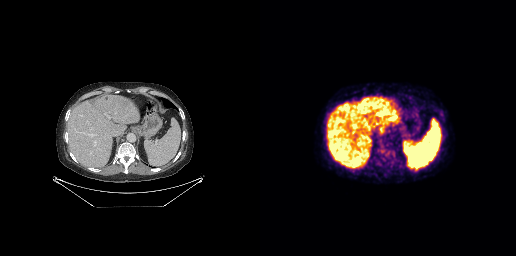
Paired axial CT (left) and PSMA PET (right), 18F-PSMA tracer. Acquired on GE Discovery 690. Slice 256 of 371. No tumor lesions annotated on this slice.